Paired axial CT (left) and PSMA PET (right), 18F-PSMA tracer.
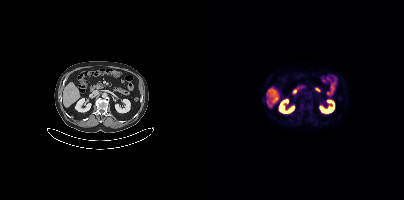
No PSMA-avid tumor lesions on this slice.